- Paired axial CT (left) and PSMA PET (right), 18F-PSMA tracer
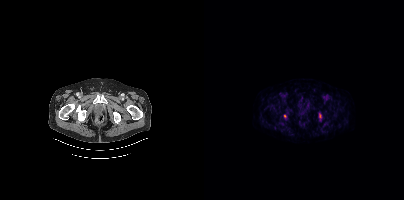
Findings: Coordinates are pixels of the whole 404×200 image, on the PET (right) panel. Small PSMA-avid foci (2 to 4 PET voxels across) near (center x, center y): (319, 115) (285, 116).